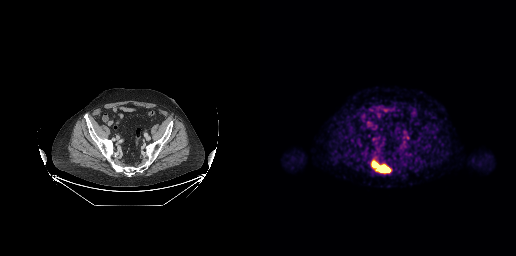
- Paired axial CT (left) and PSMA PET (right), [18F]PSMA-1007 tracer
- acquired on GE Discovery 690
- PET matrix 256×256, 2.7 mm in-plane voxel size
Findings: Coordinates are pixels of the whole 516×256 image, on the PET (right) panel. PSMA-avid tumor lesion bounding box (x0,y0,x1,y1): [371,160,391,173].